Technique: Left: CT. Right: PSMA PET, same axial level, 68Ga tracer.
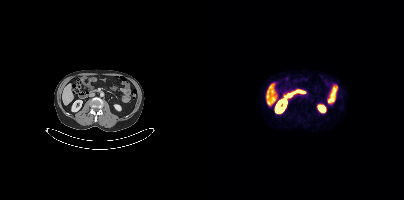
Findings: This slice has no annotated PSMA-avid lesion.